Paired axial CT (left) and PSMA PET (right), [68Ga]Ga-PSMA-11 tracer. Acquired on Siemens Biograph mCT Flow 20. PET matrix 200×200, 4.1 mm in-plane voxel size.
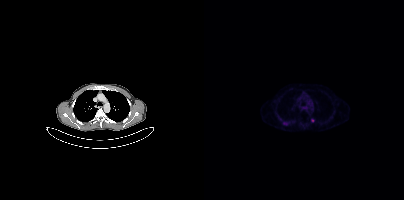
Coordinates are pixels of the whole 404×200 image, on the PET (right) panel. Small PSMA-avid foci (2 to 4 PET voxels across) near (center x, center y): (284, 123); (312, 120).